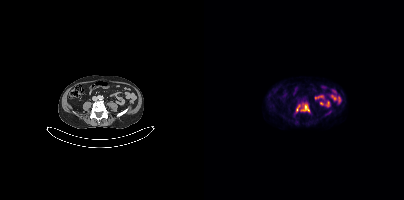
{"modality":"PSMA PET/CT","view":"axial","tracer":"18F-PSMA","image_size":[404,200],"boxes_on":"pet_panel","coord_format":"x0,y0,x1,y1","lesion_bboxes":[[301,104,309,111],[296,105,300,111]]}